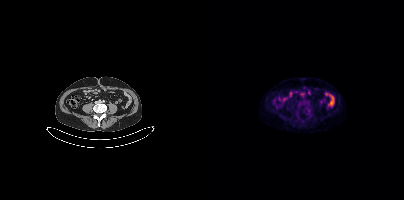
This slice has no annotated PSMA-avid lesion.
modality: PSMA PET/CT | tracer: 18F | view: axial